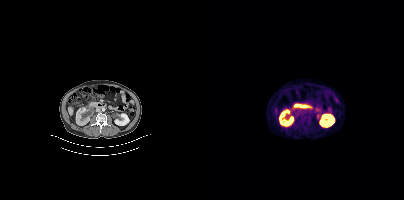
This slice has no annotated PSMA-avid lesion. Paired axial CT (left) and PSMA PET (right), 18F-PSMA tracer.